- Left: CT. Right: PSMA PET, same axial level, 18F tracer
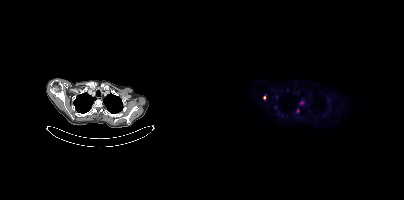
Findings: Coordinates are pixels of the whole 404×200 image, on the PET (right) panel. PSMA-avid tumor lesion bounding box (x0, y0)-(x1, y1): (263, 95)-(266, 99). Small PSMA-avid foci (2 to 4 PET voxels across) near (center x, center y): (301, 102) | (297, 110) | (276, 97) | (275, 107) | (287, 89).